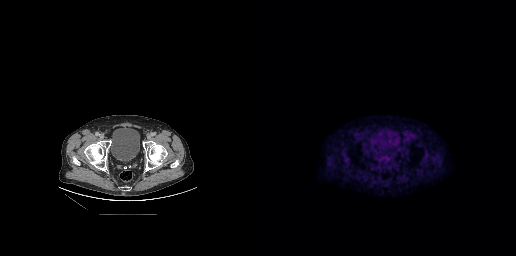
Technique: Paired axial CT (left) and PSMA PET (right), 18F-PSMA tracer. slice position z = -666 mm. PET matrix 256×256, 2.7 mm in-plane voxel size.
Findings: No tumor lesions annotated on this slice.